Technique: Left: CT. Right: PSMA PET, same axial level, [18F]PSMA-1007 tracer. slice position z = -254 mm.
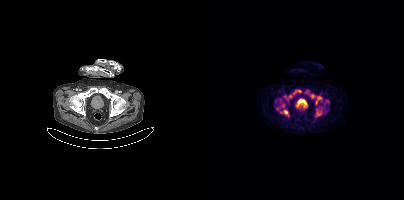
Findings: Coordinates are pixels of the whole 404×200 image, on the PET (right) panel. (showing 6 of 7 foci) PSMA-avid tumor lesion bounding boxes (x0, y0)-(x1, y1): (283, 93)-(294, 102) / (316, 96)-(321, 104) / (283, 110)-(288, 115) / (296, 89)-(301, 92) / (316, 110)-(320, 115). Small PSMA-avid focus (2 to 4 PET voxels across) near (center x, center y): (283, 106).